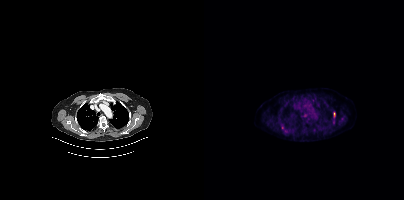
modality: PSMA PET/CT | tracer: [18F]PSMA-1007 | view: axial
Coordinates are pixels of the whole 404×200 image, on the PET (right) panel. (showing 4 of 5 foci) PSMA-avid tumor lesion bounding boxes (x0,y0,x1,y1): [281,125,283,129] [333,113,335,117]. Small PSMA-avid foci (2 to 4 PET voxels across) near (center x, center y): (314, 129) (286, 131).